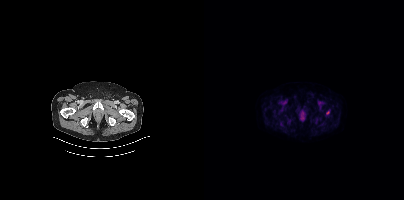
Coordinates are pixels of the whole 404×200 image, on the PET (right) panel. Small PSMA-avid focus (2 to 4 PET voxels across) near (center x, center y): (327, 112).